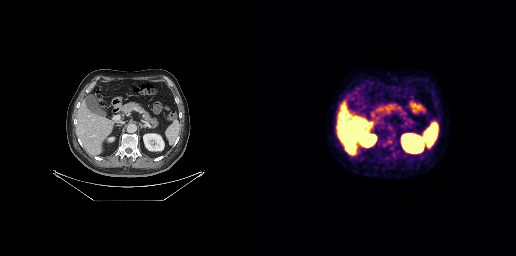
{"modality":"PSMA PET/CT","view":"axial","tracer":"[18F]PSMA-1007","image_size":[516,256],"boxes_on":"pet_panel","coord_format":"x0,y0,x1,y1","psma_avid_lesions":false}